Left: CT. Right: PSMA PET, same axial level, [18F]PSMA-1007 tracer. Acquired on Siemens Biograph mCT Flow 20.
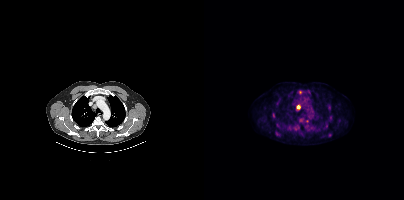
Coordinates are pixels of the whole 404×200 image, on the PET (right) panel. PSMA-avid tumor lesion bounding box (x0, y0)-(x1, y1): (296, 105)-(300, 109). Small PSMA-avid foci (2 to 4 PET voxels across) near (center x, center y): (300, 92) | (326, 126) | (307, 120).